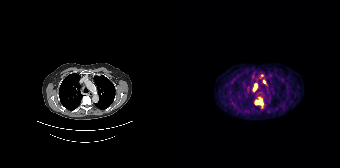
Coordinates are pixels of the whole 340×168 image, on the PET (right) panel. PSMA-avid tumor lesion bounding boxes (x0, y0)-(x1, y1): (255, 97)-(263, 105) | (253, 83)-(257, 90). Small PSMA-avid foci (2 to 4 PET voxels across) near (center x, center y): (264, 81) | (261, 75). Left: CT. Right: PSMA PET, same axial level, [68Ga]Ga-PSMA-11 tracer. Acquired on Siemens Biograph 64-4R TruePoint. Slice 129 of 165.